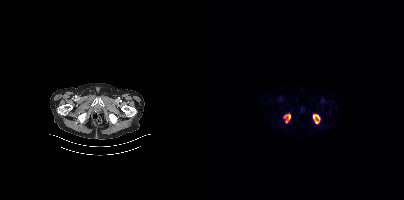
Coordinates are pixels of the whole 404×200 image, on the PET (right) panel. PSMA-avid tumor lesion bounding boxes (x0, y0)-(x1, y1): (313, 114)-(319, 123) / (284, 114)-(290, 122).